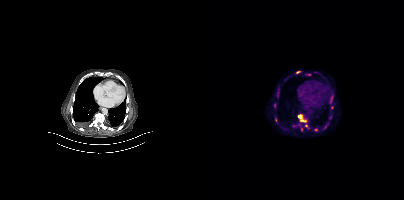
Two-panel axial: CT | PSMA PET, 18F tracer. Slice 214 of 373. PET matrix 200×200, 4.1 mm in-plane voxel size. Coordinates are pixels of the whole 404×200 image, on the PET (right) panel. (showing 9 of 11 foci) PSMA-avid tumor lesion bounding boxes (x0,y0,x1,y1): [297,114,309,129], [296,71,300,73], [306,74,310,75], [330,96,332,102], [301,127,303,131]. Small PSMA-avid foci (2 to 4 PET voxels across) near (center x, center y): (315, 129), (274, 105), (275, 120), (330, 117).